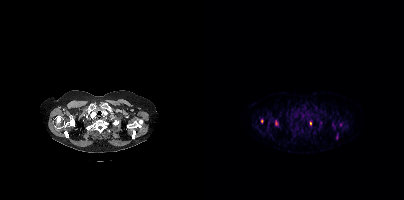
{"modality":"PSMA PET/CT","view":"axial","tracer":"68Ga-PSMA","image_size":[404,200],"boxes_on":"pet_panel","coord_format":"x0,y0,x1,y1","partial":true,"lesion_bboxes":[],"small_foci_centers":[[276,122],[310,122],[261,121],[340,124]]}